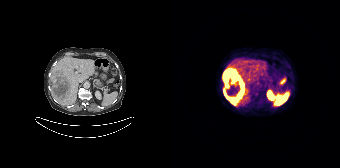
Technique: Paired axial CT (left) and PSMA PET (right), 68Ga-PSMA tracer. acquired on Siemens Biograph 64-4R TruePoint. PET matrix 168×168, 4.1 mm in-plane voxel size.
Findings: Coordinates are pixels of the whole 340×168 image, on the PET (right) panel. (showing 1 of 2 foci) PSMA-avid tumor lesion bounding box (x0,y0,x1,y1): [223,70,243,105].